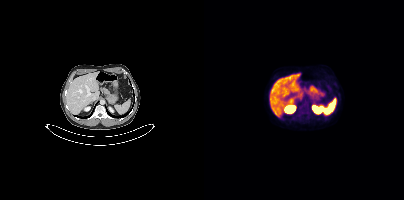
- Two-panel axial: CT | PSMA PET, 18F-PSMA tracer
- PET matrix 200×200, 4.1 mm in-plane voxel size
Findings: No tumor lesions annotated on this slice.